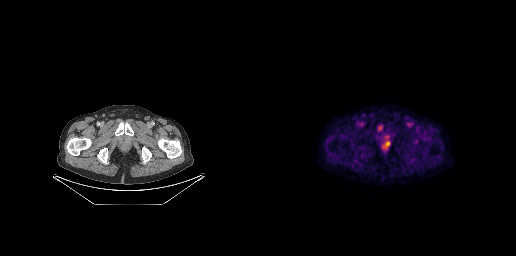
{"modality":"PSMA PET/CT","view":"axial","tracer":"18F-PSMA","image_size":[516,256],"boxes_on":"pet_panel","coord_format":"x0,y0,x1,y1","lesion_bboxes":[[386,140,390,144],[378,125,382,129]]}